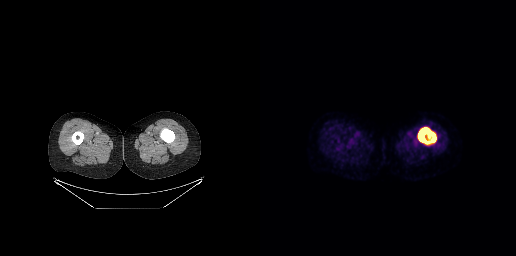
Coordinates are pixels of the whole 516×256 image, on the PET (right) panel. PSMA-avid tumor lesion bounding box (x0,y0,x1,y1): [418,127,436,143].